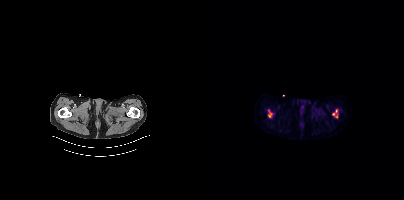
- Two-panel axial: CT | PSMA PET, 18F tracer
- slice position z = -920 mm
Findings: Coordinates are pixels of the whole 404×200 image, on the PET (right) panel. PSMA-avid tumor lesion bounding boxes (x0,y0,x1,y1): [332,109,337,117], [268,110,272,117].